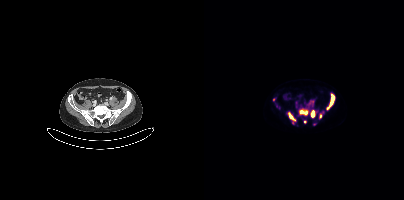
Coordinates are pixels of the whole 404×200 image, on the PET (right) panel. PSMA-avid tumor lesion bounding boxes (x1, y1, x2, y2): x1=299 y1=109 x2=307 y2=115; x1=289 y1=113 x2=296 y2=124; x1=311 y1=110 x2=315 y2=116; x1=330 y1=95 x2=334 y2=105; x1=319 y1=113 x2=321 y2=118. Small PSMA-avid foci (2 to 4 PET voxels across) near (center x, center y): (305, 121); (273, 99).